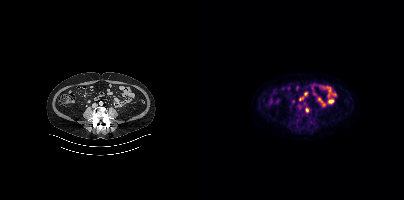
Coordinates are pixels of the whole 404×200 image, on the PET (right) panel. PSMA-avid tumor lesion bounding boxes:
| # | x0 | y0 | x1 | y1 |
|---|---|---|---|---|
| 1 | 305 | 108 | 308 | 112 |
Left: CT. Right: PSMA PET, same axial level, [18F]PSMA-1007 tracer.